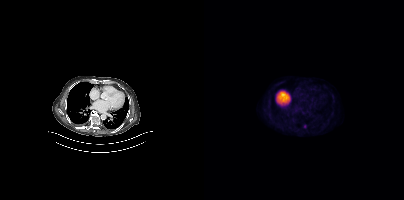
Coordinates are pixels of the whole 404×200 image, on the PET (right) panel. Small PSMA-avid focus (2 to 4 PET voxels across) near (center x, center y): (304, 126).